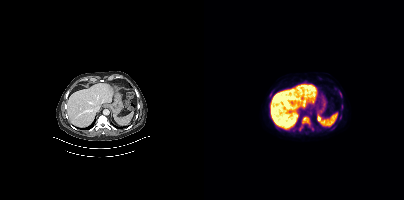
{"modality":"PSMA PET/CT","view":"axial","tracer":"[18F]PSMA-1007","image_size":[404,200],"boxes_on":"pet_panel","coord_format":"x0,y0,x1,y1","lesion_bboxes":[[302,116,310,125],[310,126,314,131],[298,126,302,131],[341,104,343,109],[340,92,341,96]],"small_foci_centers":[[340,117],[270,95]]}